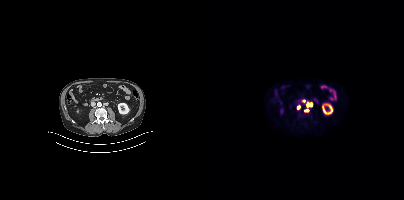
- Paired axial CT (left) and PSMA PET (right), [18F]PSMA-1007 tracer
- slice position z = -1198 mm
- PET matrix 200×200, 4.1 mm in-plane voxel size
Findings: Coordinates are pixels of the whole 404×200 image, on the PET (right) panel. (showing 2 of 5 foci) PSMA-avid tumor lesion bounding box (x1, y1, x2, y2): x1=307 y1=103 x2=312 y2=106. Small PSMA-avid focus (2 to 4 PET voxels across) near (center x, center y): (298, 107).